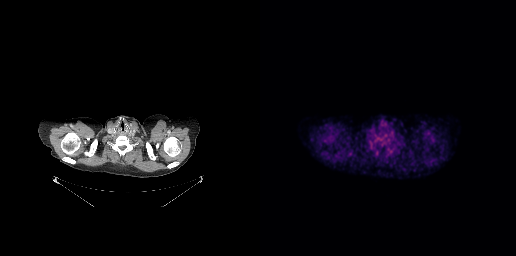
This slice has no annotated PSMA-avid lesion.